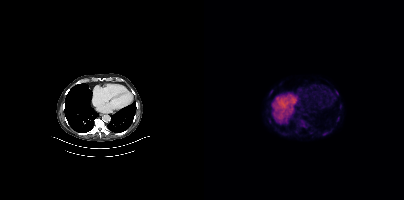
Coordinates are pixels of the whole 404×200 image, on the PET (right) panel. (showing 3 of 4 foci) PSMA-avid tumor lesion bounding box (x1, y1, x2, y2): x1=337 y1=117 x2=339 y2=121. Small PSMA-avid foci (2 to 4 PET voxels across) near (center x, center y): (337, 93) / (340, 106).